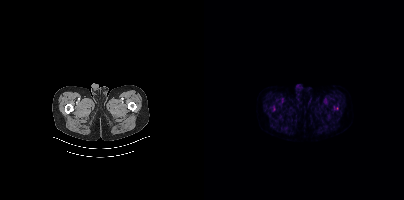
modality: PSMA PET/CT | tracer: 18F-PSMA | view: axial
Only PSMA-avid lesion pieces thinner than 2 PET voxels on this slice (not listed).